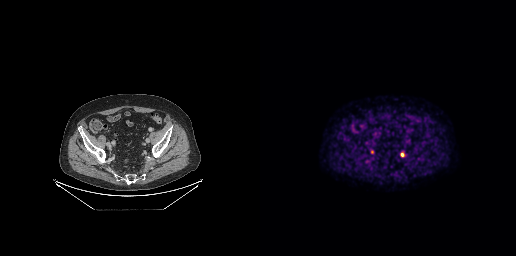
Coordinates are pixels of the whole 516×256 image, on the PET (right) panel. Small PSMA-avid foci (2 to 4 PET voxels across) near (center x, center y): (402, 154) / (372, 151).